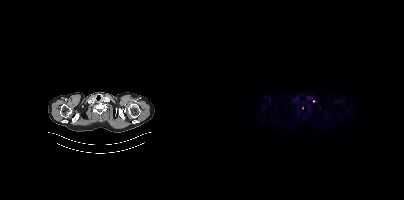
- Two-panel axial: CT | PSMA PET, 18F-PSMA tracer
- acquired on Siemens Biograph mCT Flow 20
Findings: Only PSMA-avid lesion pieces thinner than 2 PET voxels on this slice (not listed).